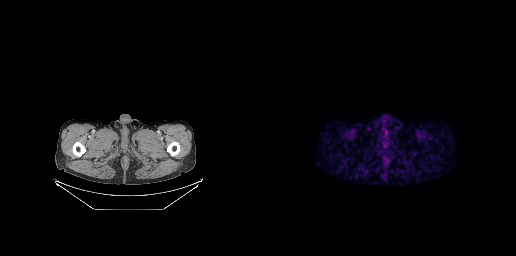
{"image_size":[516,256],"boxes_on":"pet_panel","coord_format":"x0,y0,x1,y1","psma_avid_lesions":false,"modality":"PSMA PET/CT","view":"axial","tracer":"68Ga-PSMA"}